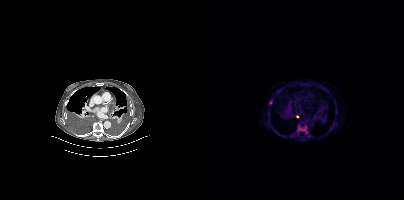
{"image_size":[404,200],"boxes_on":"pet_panel","coord_format":"x0,y0,x1,y1","partial":true,"lesion_bboxes":[[298,126,308,134]],"small_foci_centers":[[270,102],[297,116]],"modality":"PSMA PET/CT","view":"axial","tracer":"18F-PSMA"}